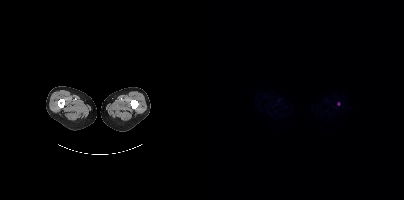
Two-panel axial: CT | PSMA PET, [18F]PSMA-1007 tracer. Slice 64 of 508. PET matrix 200×200, 4.1 mm in-plane voxel size. Coordinates are pixels of the whole 404×200 image, on the PET (right) panel. Small PSMA-avid focus (2 to 4 PET voxels across) near (center x, center y): (338, 103).